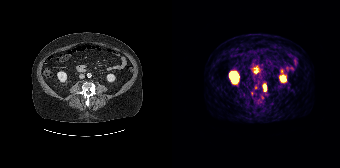
Coordinates are pixels of the whole 340×168 image, on the PET (right) panel. PSMA-avid tumor lesion bounding box (x1, y1, x2, y2): x1=263 y1=84 x2=266 y2=91.